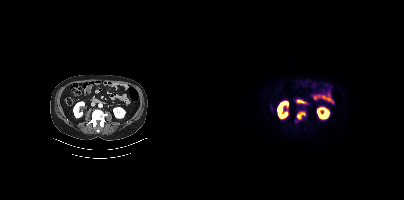
Findings: Coordinates are pixels of the whole 404×200 image, on the PET (right) panel. PSMA-avid tumor lesion bounding box (x0, y0)-(x1, y1): (297, 112)-(305, 119).
Technique: Left: CT. Right: PSMA PET, same axial level, 18F-PSMA tracer. slice 194 of 450.